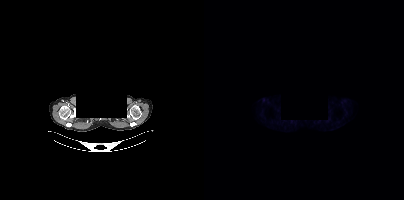
Facial anatomy redacted by setting a rectangular region of the head to black. Left: CT. Right: PSMA PET, same axial level, [18F]PSMA-1007 tracer. Acquired on Siemens Biograph mCT Flow 20. No tumor lesions annotated on this slice.